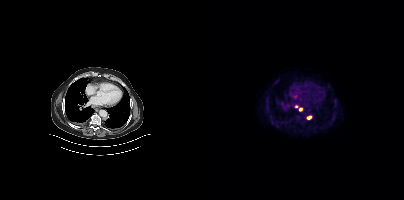
Coordinates are pixels of the whole 404×200 image, on the PET (right) panel. PSMA-avid tumor lesion bounding boxes:
| # | x0 | y0 | x1 | y1 |
|---|---|---|---|---|
| 1 | 307 | 116 | 311 | 119 |
Small PSMA-avid foci (2 to 4 PET voxels across) near (center x, center y): (300, 109); (296, 106).
Paired axial CT (left) and PSMA PET (right), [18F]PSMA-1007 tracer. Acquired on Siemens Biograph mCT Flow 20. PET matrix 200×200, 4.1 mm in-plane voxel size.